modality: PSMA PET/CT | tracer: 18F-PSMA | view: axial | PET matrix: 200×200
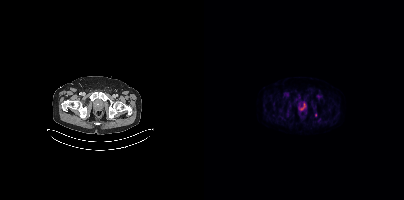
Coordinates are pixels of the whole 404×200 image, on the PET (right) panel. Small PSMA-avid focus (2 to 4 PET voxels across) near (center x, center y): (315, 115).